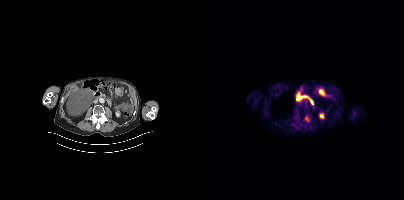
Coordinates are pixels of the whole 404×200 image, on the PET (right) panel. PSMA-avid tumor lesion bounding box (x1, y1, x2, y2): x1=305 y1=116 x2=309 y2=121.